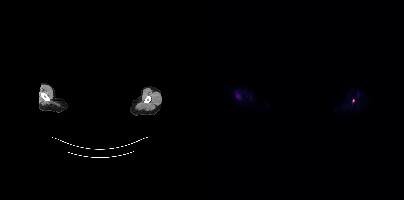
Coordinates are pixels of the whole 404×200 image, on the PET (right) panel. Small PSMA-avid focus (2 to 4 PET voxels across) near (center x, center y): (353, 100). Paired axial CT (left) and PSMA PET (right), [18F]PSMA-1007 tracer. Acquired on Siemens Biograph mCT Flow 20. PET matrix 200×200, 4.1 mm in-plane voxel size. A rectangle over the head was blacked out to remove identifiable facial features.